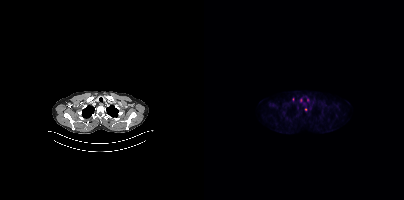
Paired axial CT (left) and PSMA PET (right), [18F]PSMA-1007 tracer. Coordinates are pixels of the whole 404×200 image, on the PET (right) panel. Small PSMA-avid focus (2 to 4 PET voxels across) near (center x, center y): (305, 109).